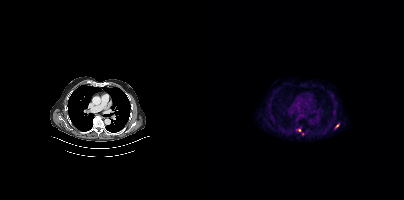
- Left: CT. Right: PSMA PET, same axial level, 18F tracer
- slice position z = -1094 mm
- PET matrix 200×200, 4.1 mm in-plane voxel size
Findings: Coordinates are pixels of the whole 404×200 image, on the PET (right) panel. Small PSMA-avid foci (2 to 4 PET voxels across) near (center x, center y): (299, 130), (337, 125).